Paired axial CT (left) and PSMA PET (right), 18F-PSMA tracer. Acquired on Siemens Biograph mCT Flow 20. Slice 69 of 421. PET matrix 200×200, 4.1 mm in-plane voxel size.
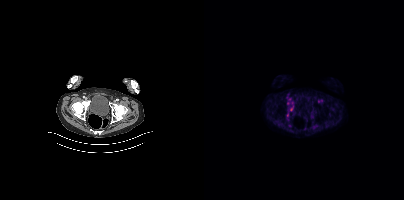
Negative for PSMA-avid disease on this slice.